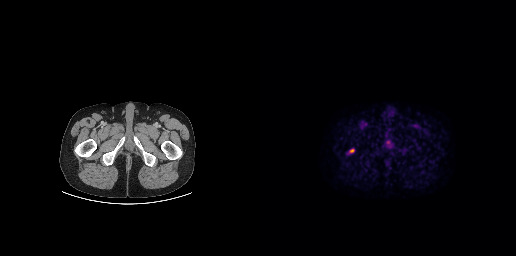
Coordinates are pixels of the whole 516×256 image, on the PET (right) panel. PSMA-avid tumor lesion bounding box (x0, y0)-(x1, y1): (350, 149)-(354, 152).